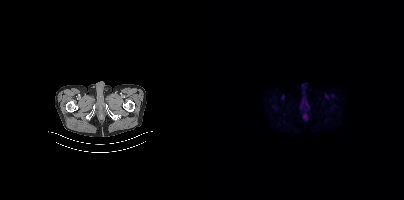
{"modality":"PSMA PET/CT","view":"axial","tracer":"[18F]PSMA-1007","image_size":[404,200],"boxes_on":"pet_panel","coord_format":"x0,y0,x1,y1","psma_avid_lesions":false}